Technique: Two-panel axial: CT | PSMA PET, [68Ga]Ga-PSMA-11 tracer. acquired on Siemens Biograph 64-4R TruePoint. slice position z = -768 mm.
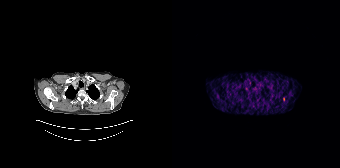
Findings: This slice has no annotated PSMA-avid lesion.